Paired axial CT (left) and PSMA PET (right), 18F-PSMA tracer. Acquired on Siemens Biograph mCT Flow 20. Slice 303 of 411. PET matrix 200×200, 4.1 mm in-plane voxel size.
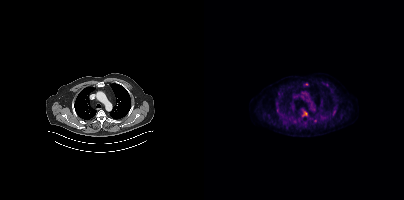
Coordinates are pixels of the whole 404×200 image, on the PET (right) panel. PSMA-avid tumor lesion bounding boxes (x1, y1, x2, y2): x1=302 y1=111 x2=306 y2=116; x1=333 y1=110 x2=335 y2=115. Small PSMA-avid focus (2 to 4 PET voxels across) near (center x, center y): (306, 84).